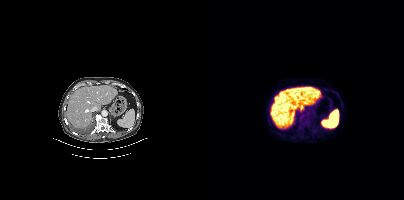
{"image_size":[404,200],"boxes_on":"pet_panel","coord_format":"x0,y0,x1,y1","lesion_bboxes":[],"small_foci_centers":[[301,121]],"modality":"PSMA PET/CT","view":"axial","tracer":"[18F]PSMA-1007"}